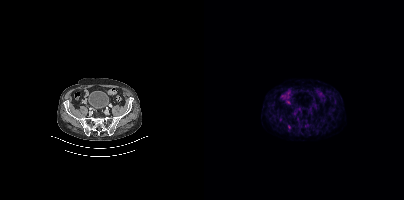
{"modality":"PSMA PET/CT","view":"axial","tracer":"[18F]PSMA-1007","image_size":[404,200],"boxes_on":"pet_panel","coord_format":"x0,y0,x1,y1","lesion_bboxes":[],"small_foci_centers":[[288,127]]}